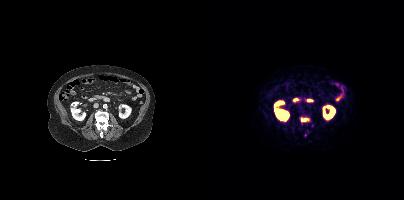
Two-panel axial: CT | PSMA PET, 68Ga tracer. Acquired on Siemens Biograph mCT Flow 20. Slice position z = 523 mm. Coordinates are pixels of the whole 404×200 image, on the PET (right) panel. (showing 1 of 2 foci) PSMA-avid tumor lesion bounding box (x0, y0)-(x1, y1): (301, 117)-(309, 122).